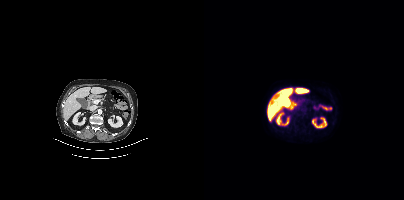
Two-panel axial: CT | PSMA PET, 18F tracer. Slice position z = -688 mm. PET matrix 200×200, 4.1 mm in-plane voxel size. No PSMA-avid tumor lesions on this slice.